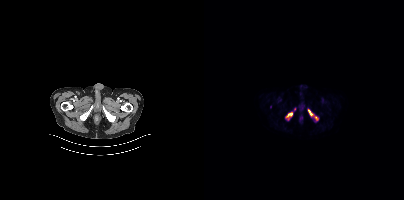
Coordinates are pixels of the whole 404×200 image, on the PET (right) panel. PSMA-avid tumor lesion bounding boxes (x0, y0)-(x1, y1): (286, 112)-(292, 120) | (308, 109)-(312, 115) | (314, 116)-(318, 120). Small PSMA-avid focus (2 to 4 PET voxels across) near (center x, center y): (294, 109).